- Two-panel axial: CT | PSMA PET, [68Ga]Ga-PSMA-11 tracer
- PET matrix 256×256, 2.7 mm in-plane voxel size
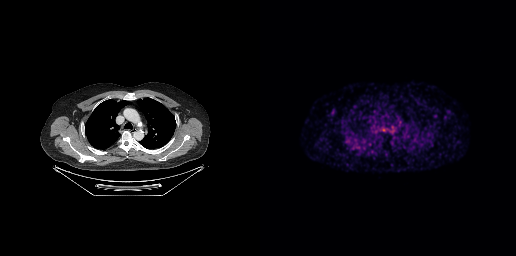
Findings: No tumor lesions annotated on this slice.